Two-panel axial: CT | PSMA PET, [18F]PSMA-1007 tracer. Acquired on GE Discovery 690. Slice position z = -407 mm.
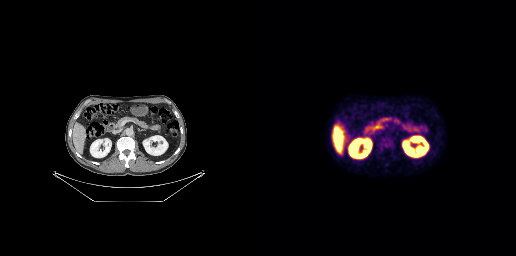
This slice has no annotated PSMA-avid lesion.